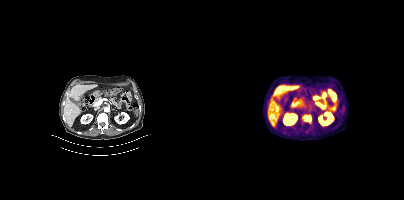
Coordinates are pixels of the whole 404×200 image, on the PET (right) panel. PSMA-avid tumor lesion bounding box (x0,y0,x1,y1): [303,115,311,122]. Left: CT. Right: PSMA PET, same axial level, 18F-PSMA tracer. Acquired on Siemens Biograph mCT Flow 20. PET matrix 200×200, 4.1 mm in-plane voxel size.